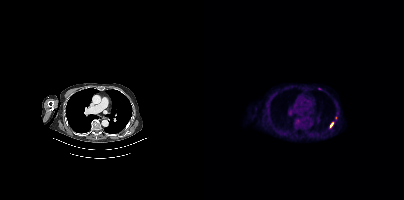
{"image_size":[404,200],"boxes_on":"pet_panel","coord_format":"x0,y0,x1,y1","lesion_bboxes":[[329,122,333,128]],"small_foci_centers":[[335,117]],"modality":"PSMA PET/CT","view":"axial","tracer":"18F-PSMA"}